Technique: Paired axial CT (left) and PSMA PET (right), 18F tracer. slice 275 of 299. PET matrix 256×256, 2.7 mm in-plane voxel size.
Note: The face region was removed for patient privacy by blanking a rectangle over the head.
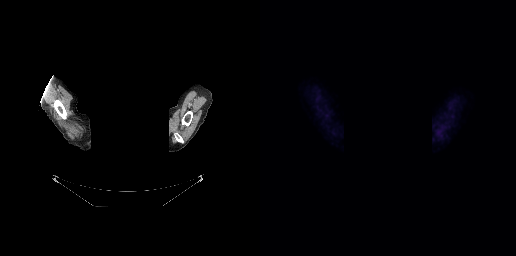
Findings: No tumor lesions annotated on this slice.